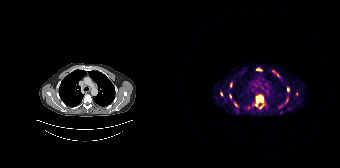
Coordinates are pixels of the whole 340×168 image, on the PET (right) panel. (showing 11 of 13 foci) PSMA-avid tumor lesion bounding boxes (x0,y0,x1,y1): [256,96,263,106] [287,87,289,91] [256,68,261,70] [229,94,231,98] [260,104,263,108]. Small PSMA-avid foci (2 to 4 PET voxels across) near (center x, center y): (235, 104) (230, 84) (221, 93) (277, 75) (286, 100) (296, 93).
modality: PSMA PET/CT | tracer: 68Ga-PSMA | view: axial | PET matrix: 168×168